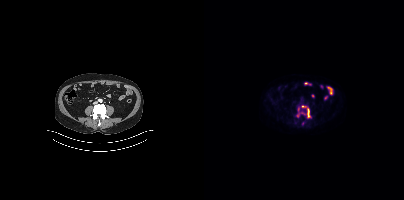
{"modality":"PSMA PET/CT","view":"axial","tracer":"18F","image_size":[404,200],"boxes_on":"pet_panel","coord_format":"x0,y0,x1,y1","partial":true,"lesion_bboxes":[[301,105,311,118],[297,113,299,117],[301,112,305,114]],"small_foci_centers":[[298,109]]}